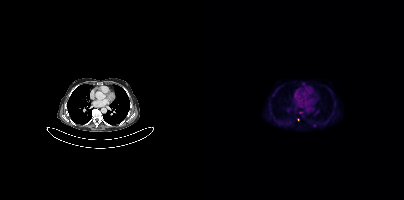
Coordinates are pixels of the whole 404×200 image, on the PET (right) panel. (showing 1 of 2 foci) Small PSMA-avid focus (2 to 4 PET voxels across) near (center x, center y): (314, 125).